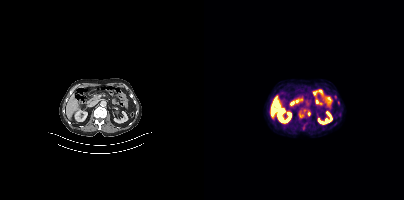
Coordinates are pixels of the whole 404×200 image, on the PET (right) panel. Small PSMA-avid focus (2 to 4 PET voxels across) near (center x, center y): (308, 113).